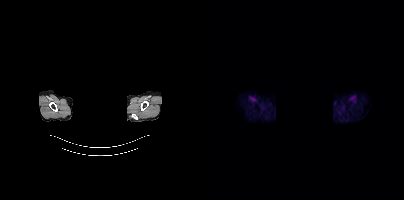
{"modality":"PSMA PET/CT","view":"axial","tracer":"18F","image_size":[404,200],"boxes_on":"pet_panel","coord_format":"x0,y0,x1,y1","psma_avid_lesions":false,"de-identification":"facial region redacted"}